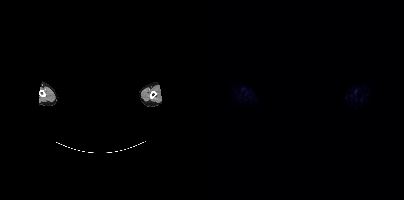
- Two-panel axial: CT | PSMA PET, 18F tracer
- acquired on Siemens Biograph mCT Flow 20
- PET matrix 200×200, 4.1 mm in-plane voxel size
- de-identified by setting a box covering the face to black before release
Findings: No tumor lesions annotated on this slice.